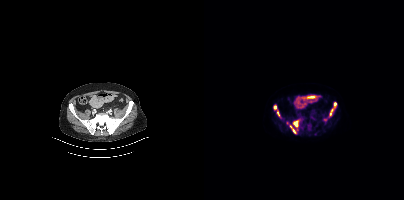
{"modality":"PSMA PET/CT","view":"axial","tracer":"18F-PSMA","image_size":[404,200],"boxes_on":"pet_panel","coord_format":"x0,y0,x1,y1","lesion_bboxes":[[293,120,298,127],[290,125,295,133],[330,109,333,115],[334,102,336,106],[274,105,276,109],[277,111,279,116]]}